Technique: Left: CT. Right: PSMA PET, same axial level, [18F]PSMA-1007 tracer. PET matrix 200×200, 4.1 mm in-plane voxel size.
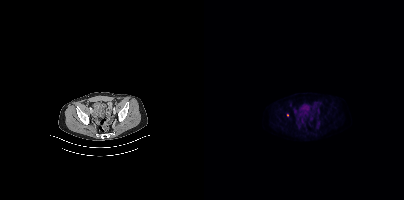
Findings: Coordinates are pixels of the whole 404×200 image, on the PET (right) panel. Small PSMA-avid focus (2 to 4 PET voxels across) near (center x, center y): (287, 115).